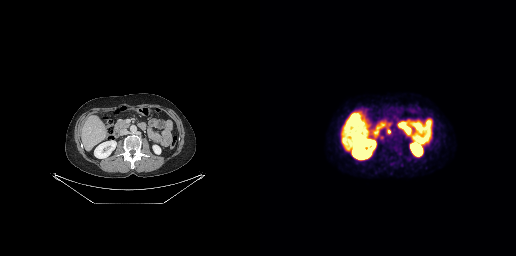
{"modality":"PSMA PET/CT","view":"axial","tracer":"[18F]PSMA-1007","image_size":[516,256],"boxes_on":"pet_panel","coord_format":"x0,y0,x1,y1","partial":true,"lesion_bboxes":[],"small_foci_centers":[[388,131]]}